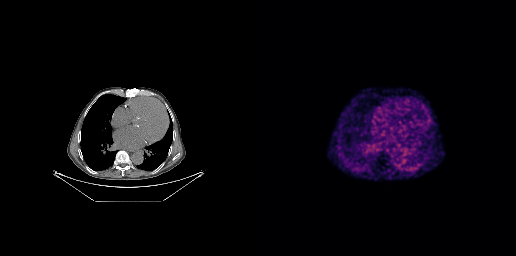
Technique: Left: CT. Right: PSMA PET, same axial level, 68Ga-PSMA tracer. PET matrix 256×256, 2.7 mm in-plane voxel size.
Findings: No PSMA-avid tumor lesions on this slice.